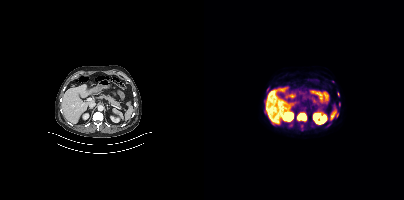
- Paired axial CT (left) and PSMA PET (right), 18F tracer
Findings: Coordinates are pixels of the whole 404×200 image, on the PET (right) panel. PSMA-avid tumor lesion bounding boxes (x0,y0,x1,y1): [297,113,306,120] [335,113,338,117]. Small PSMA-avid foci (2 to 4 PET voxels across) near (center x, center y): (267, 90) (338, 94) (339, 104).